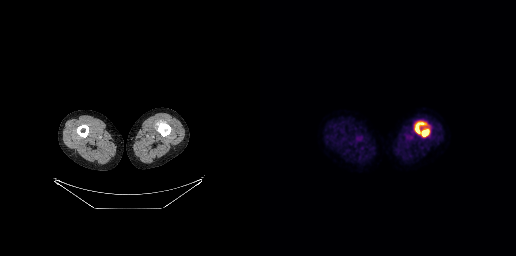
Coordinates are pixels of the whole 516×256 image, on the PET (right) panel. PSMA-avid tumor lesion bounding box (x0, y0)-(x1, y1): (415, 122)-(429, 136).